modality: PSMA PET/CT | tracer: [18F]PSMA-1007 | view: axial
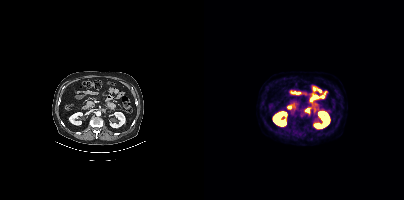
No tumor lesions annotated on this slice.